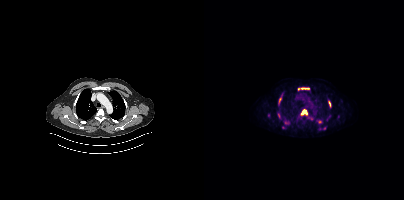
Coordinates are pixels of the whole 404×200 image, on the PET (right) panel. (showing 5 of 9 foci) PSMA-avid tumor lesion bounding boxes (x1, y1, x2, y2): x1=301 y1=110 x2=306 y2=114 | x1=328 y1=101 x2=331 y2=107 | x1=279 y1=97 x2=281 y2=102. Small PSMA-avid foci (2 to 4 PET voxels across) near (center x, center y): (319, 121) | (288, 122).